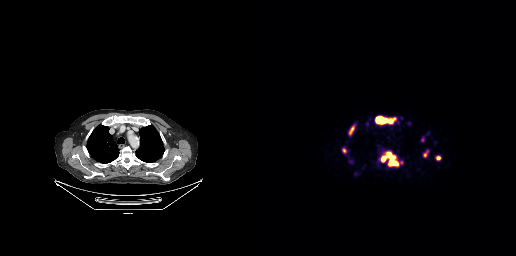
{"image_size":[516,256],"boxes_on":"pet_panel","coord_format":"x0,y0,x1,y1","lesion_bboxes":[[376,117,392,123],[387,153,397,164],[382,157,385,161],[350,127,353,133]],"small_foci_centers":[[422,139],[425,155],[438,158],[344,150]],"modality":"PSMA PET/CT","view":"axial","tracer":"[68Ga]Ga-PSMA-11"}